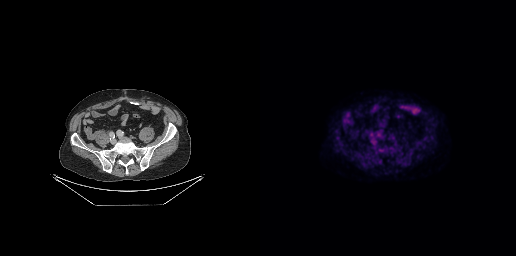
{"modality":"PSMA PET/CT","view":"axial","tracer":"18F","image_size":[516,256],"boxes_on":"pet_panel","coord_format":"x0,y0,x1,y1","lesion_bboxes":[],"small_foci_centers":[[380,150]]}